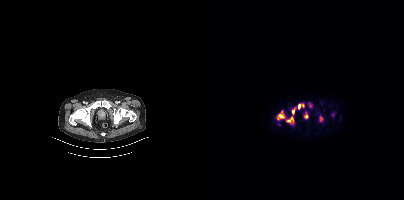
Two-panel axial: CT | PSMA PET, 18F-PSMA tracer. Coordinates are pixels of the whole 404×200 image, on the PET (right) panel. (showing 8 of 10 foci) PSMA-avid tumor lesion bounding boxes (x1, y1, x2, y2): x1=287 y1=117 x2=294 y2=123 | x1=278 y1=114 x2=284 y2=117 | x1=320 y1=116 x2=322 y2=121 | x1=298 y1=104 x2=300 y2=108 | x1=309 y1=103 x2=311 y2=107 | x1=292 y1=110 x2=294 y2=114. Small PSMA-avid foci (2 to 4 PET voxels across) near (center x, center y): (306, 116) | (302, 105).